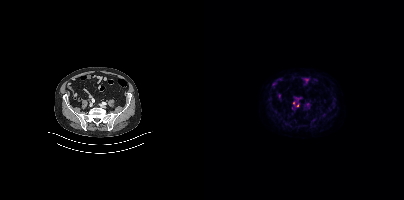
modality: PSMA PET/CT | tracer: [18F]PSMA-1007 | view: axial | PET matrix: 200×200
Coordinates are pixels of the whole 404×200 image, on the PET (right) panel. Small PSMA-avid foci (2 to 4 PET voxels across) near (center x, center y): (293, 102); (297, 105).